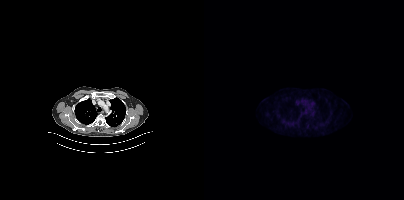
Technique: Left: CT. Right: PSMA PET, same axial level, [18F]PSMA-1007 tracer. slice position z = -1086 mm.
Findings: This slice has no annotated PSMA-avid lesion.